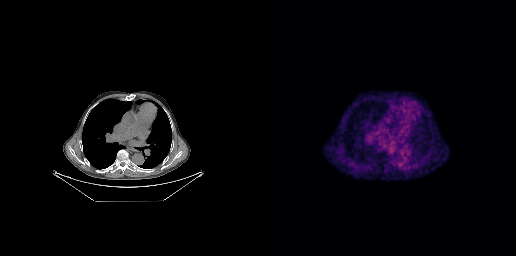
Findings: Negative for PSMA-avid disease on this slice.
- Left: CT. Right: PSMA PET, same axial level, 68Ga-PSMA tracer
- slice 167 of 227
- PET matrix 256×256, 2.7 mm in-plane voxel size